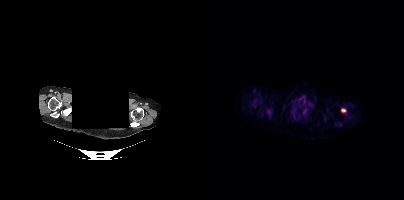
{"image_size":[404,200],"boxes_on":"pet_panel","coord_format":"x0,y0,x1,y1","lesion_bboxes":[[341,108,345,112]],"de-identification":"head region blacked out before release","modality":"PSMA PET/CT","view":"axial","tracer":"[18F]PSMA-1007"}